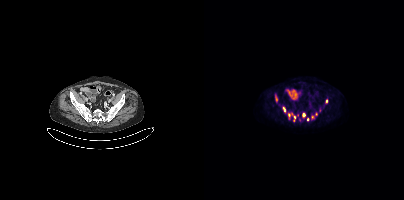
Coordinates are pixels of the whole 404×200 image, on the PET (right) panel. PSMA-avid tumor lesion bounding boxes (partial; 2 more foci not listed):
| # | x0 | y0 | x1 | y1 |
|---|---|---|---|---|
| 1 | 288 | 113 | 290 | 119 |
| 2 | 283 | 107 | 285 | 111 |
| 3 | 293 | 116 | 295 | 121 |
Small PSMA-avid foci (2 to 4 PET voxels across) near (center x, center y): (303, 114); (307, 119); (276, 98); (326, 101); (316, 114).
Left: CT. Right: PSMA PET, same axial level, 18F-PSMA tracer. Slice 98 of 387. PET matrix 200×200, 4.1 mm in-plane voxel size.